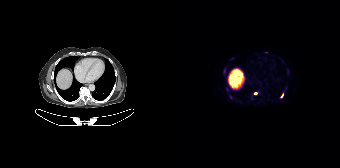
Paired axial CT (left) and PSMA PET (right), 18F tracer. Slice position z = -710 mm.
Coordinates are pixels of the whole 340×168 image, on the PET (right) panel. PSMA-avid tumor lesion bounding boxes (partial; 1 more focus not listed):
| # | x0 | y0 | x1 | y1 |
|---|---|---|---|---|
| 1 | 223 | 69 | 225 | 74 |
Small PSMA-avid foci (2 to 4 PET voxels across) near (center x, center y): (255, 93); (227, 89); (282, 95); (230, 97).